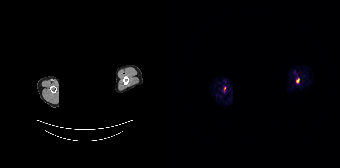
Coordinates are pixels of the whole 340×168 image, on the PET (right) panel. PSMA-avid tumor lesion bounding box (x0,y0,x1,y1): [296,78,299,82].
modality: PSMA PET/CT | tracer: 68Ga | view: axial | deidentification: face masked with black rectangle